- Left: CT. Right: PSMA PET, same axial level, 18F-PSMA tracer
- slice position z = -1120 mm
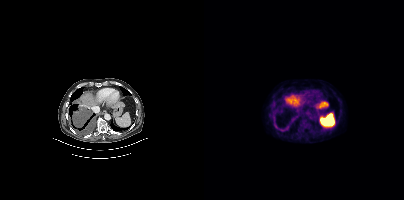
Findings: Coordinates are pixels of the whole 404×200 image, on the PET (right) panel. (showing 2 of 3 foci) PSMA-avid tumor lesion bounding boxes (x0, y0)-(x1, y1): (274, 124)-(288, 131) | (291, 117)-(294, 121).